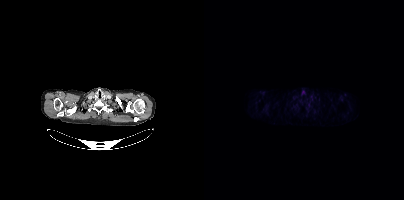
No tumor lesions annotated on this slice.